- Two-panel axial: CT | PSMA PET, 18F tracer
- acquired on Siemens Biograph mCT Flow 20
- slice position z = -1323 mm
- PET matrix 200×200, 4.1 mm in-plane voxel size
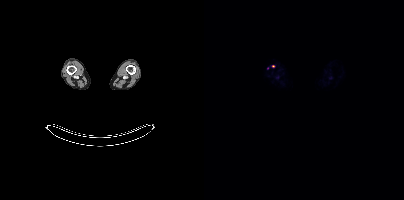
Findings: Coordinates are pixels of the whole 404×200 image, on the PET (right) panel. Small PSMA-avid focus (2 to 4 PET voxels across) near (center x, center y): (273, 66).